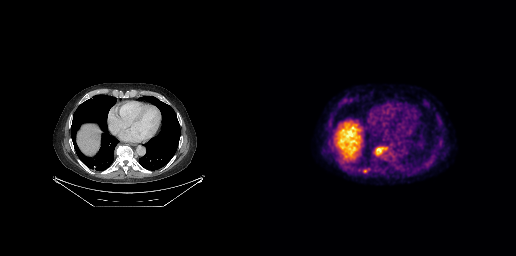
Paired axial CT (left) and PSMA PET (right), [18F]PSMA-1007 tracer. Acquired on GE Discovery 690. Slice position z = -500 mm. This slice has no annotated PSMA-avid lesion.